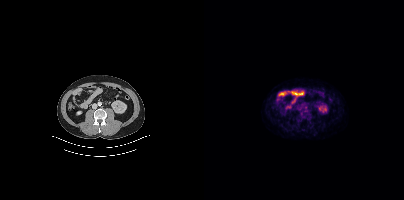
modality: PSMA PET/CT | tracer: [18F]PSMA-1007 | view: axial | PET matrix: 200×200
No PSMA-avid tumor lesions on this slice.